Technique: Two-panel axial: CT | PSMA PET, 68Ga tracer. acquired on GE Discovery 690. slice 265 of 299. PET matrix 256×256, 2.7 mm in-plane voxel size.
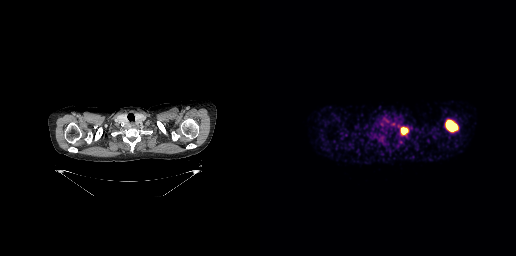
Findings: Coordinates are pixels of the whole 516×256 image, on the PET (right) panel. PSMA-avid tumor lesion bounding boxes (x0, y0)-(x1, y1): (445, 119)-(458, 132); (400, 127)-(408, 134).